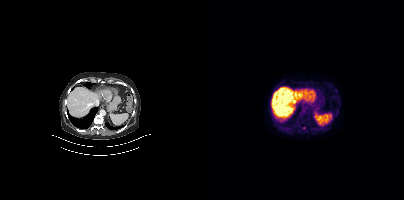
Two-panel axial: CT | PSMA PET, 18F-PSMA tracer. Slice 207 of 354. Coordinates are pixels of the whole 404×200 image, on the PET (right) panel. Small PSMA-avid focus (2 to 4 PET voxels across) near (center x, center y): (304, 127).